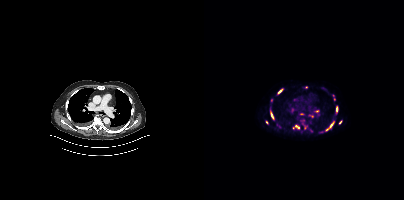
Findings: Coordinates are pixels of the whole 404×200 image, on the PET (right) panel. (showing 10 of 13 foci) PSMA-avid tumor lesion bounding boxes (x1, y1, x2, y2): x1=325 y1=121 x2=334 y2=131 | x1=293 y1=124 x2=299 y2=129 | x1=332 y1=94 x2=335 y2=101 | x1=336 y1=106 x2=338 y2=113 | x1=270 y1=111 x2=273 y2=119 | x1=302 y1=123 x2=307 y2=129 | x1=278 y1=89 x2=282 y2=93 | x1=339 y1=120 x2=341 y2=124. Small PSMA-avid foci (2 to 4 PET voxels across) near (center x, center y): (266, 122) | (312, 116).
- Two-panel axial: CT | PSMA PET, 18F tracer